De-identified by setting a box covering the face to black before release. Two-panel axial: CT | PSMA PET, [18F]PSMA-1007 tracer. PET matrix 200×200, 4.1 mm in-plane voxel size.
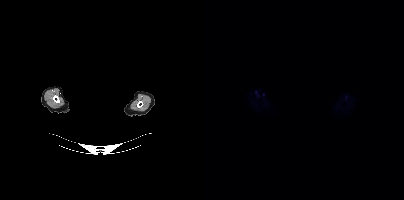
Negative for PSMA-avid disease on this slice.